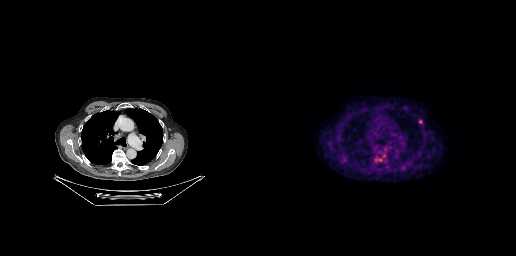
- Paired axial CT (left) and PSMA PET (right), 18F tracer
Findings: Coordinates are pixels of the whole 516×256 image, on the PET (right) panel. PSMA-avid tumor lesion bounding box (x0, y0)-(x1, y1): (378, 157)-(382, 161). Small PSMA-avid foci (2 to 4 PET voxels across) near (center x, center y): (420, 121) / (383, 155).